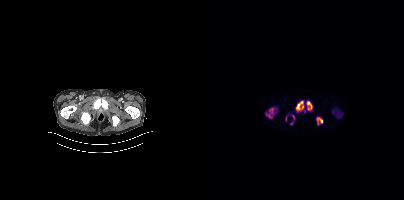
Two-panel axial: CT | PSMA PET, 18F tracer. Acquired on Siemens Biograph mCT Flow 20. PET matrix 200×200, 4.1 mm in-plane voxel size. Coordinates are pixels of the whole 404×200 image, on the PET (right) panel. (showing 5 of 7 foci) PSMA-avid tumor lesion bounding boxes (x0, y0)-(x1, y1): (296, 101)-(303, 110); (266, 108)-(276, 118); (307, 101)-(312, 110); (317, 117)-(322, 124). Small PSMA-avid focus (2 to 4 PET voxels across) near (center x, center y): (293, 117).